Technique: Left: CT. Right: PSMA PET, same axial level, [18F]PSMA-1007 tracer. PET matrix 256×256, 2.7 mm in-plane voxel size.
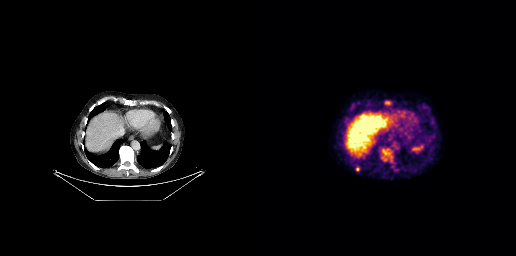
Findings: Coordinates are pixels of the whole 516×256 image, on the PET (right) panel. Small PSMA-avid foci (2 to 4 PET voxels across) near (center x, center y): (357, 168), (387, 102), (385, 152).